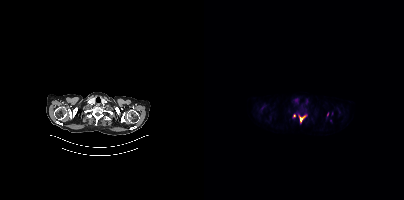
- Paired axial CT (left) and PSMA PET (right), 18F-PSMA tracer
- acquired on Siemens Biograph mCT Flow 20
- slice 357 of 423
Findings: Coordinates are pixels of the whole 404×200 image, on the PET (right) panel. PSMA-avid tumor lesion bounding box (x0,y0,x1,y1): [300,115,305,121]. Small PSMA-avid foci (2 to 4 PET voxels across) near (center x, center y): (298, 114), (294, 115).